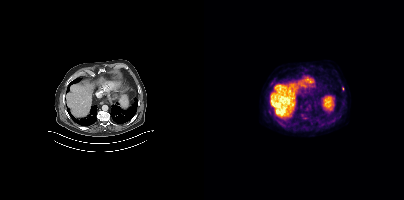
Findings: Coordinates are pixels of the whole 404×200 image, on the PET (right) panel. (showing 3 of 4 foci) Small PSMA-avid foci (2 to 4 PET voxels across) near (center x, center y): (272, 83) / (342, 89) / (269, 112).
Technique: Paired axial CT (left) and PSMA PET (right), 18F-PSMA tracer.